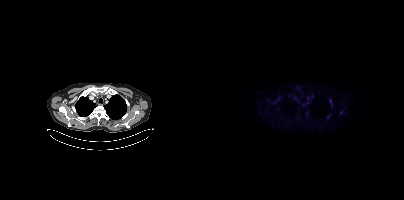
Two-panel axial: CT | PSMA PET, [18F]PSMA-1007 tracer.
Coordinates are pixels of the whole 404×200 image, on the PET (right) panel. PSMA-avid tumor lesion bounding boxes (partial; 3 more foci not listed):
| # | x0 | y0 | x1 | y1 |
|---|---|---|---|---|
| 1 | 326 | 115 | 330 | 119 |
Small PSMA-avid foci (2 to 4 PET voxels across) near (center x, center y): (330, 101); (340, 112).